Technique: Two-panel axial: CT | PSMA PET, 18F tracer. slice position z = -311 mm. PET matrix 200×200, 4.1 mm in-plane voxel size.
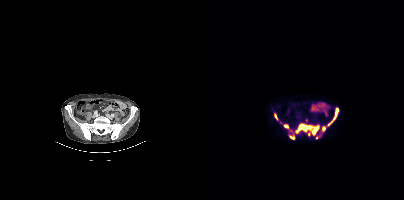
Findings: Coordinates are pixels of the whole 404×200 image, on the PET (right) panel. (showing 8 of 9 foci) PSMA-avid tumor lesion bounding boxes (x0, y0)-(x1, y1): (289, 124)-(318, 133) | (327, 108)-(338, 126) | (321, 126)-(325, 132) | (284, 124)-(288, 128) | (289, 135)-(294, 138) | (316, 134)-(321, 138) | (274, 114)-(277, 119). Small PSMA-avid focus (2 to 4 PET voxels across) near (center x, center y): (308, 134).